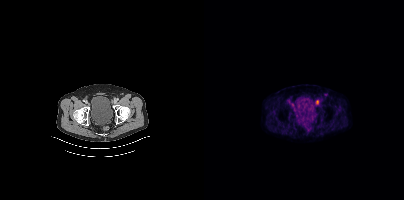
Paired axial CT (left) and PSMA PET (right), 18F tracer. Acquired on Siemens Biograph mCT Flow 20.
Coordinates are pixels of the whole 404×200 image, on the PET (right) panel. PSMA-avid tumor lesion bounding boxes:
| # | x0 | y0 | x1 | y1 |
|---|---|---|---|---|
| 1 | 315 | 100 | 318 | 104 |